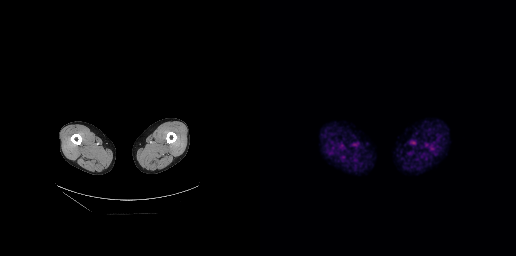
Technique: Two-panel axial: CT | PSMA PET, 18F-PSMA tracer. acquired on GE Discovery 690. PET matrix 256×256, 2.7 mm in-plane voxel size.
Findings: No PSMA-avid tumor lesions on this slice.